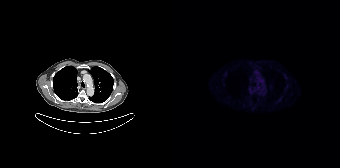
{"modality":"PSMA PET/CT","view":"axial","tracer":"18F","image_size":[340,168],"boxes_on":"pet_panel","coord_format":"x0,y0,x1,y1","psma_avid_lesions":false}